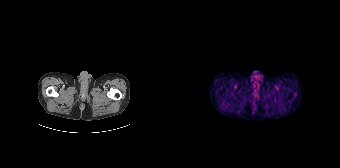
{"modality":"PSMA PET/CT","view":"axial","tracer":"68Ga","image_size":[340,168],"boxes_on":"pet_panel","coord_format":"x0,y0,x1,y1","psma_avid_lesions":false}